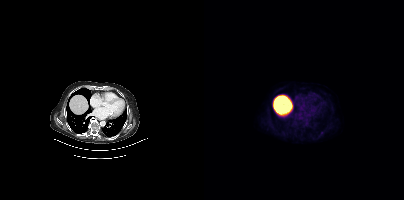
No tumor lesions annotated on this slice.